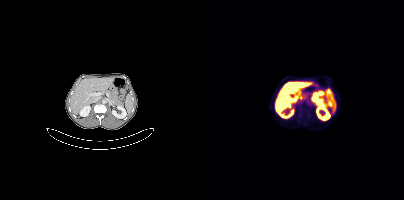
{"modality":"PSMA PET/CT","view":"axial","tracer":"18F","image_size":[404,200],"boxes_on":"pet_panel","coord_format":"x0,y0,x1,y1","lesion_bboxes":[[300,106,306,112]]}